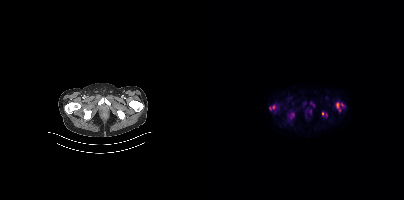
modality: PSMA PET/CT | tracer: 18F | view: axial
Coordinates are pixels of the whole 404×200 image, on the PET (right) panel. (showing 5 of 8 foci) PSMA-avid tumor lesion bounding boxes (x0, y0)-(x1, y1): (288, 112)-(294, 119) | (269, 106)-(274, 109) | (336, 103)-(339, 108). Small PSMA-avid foci (2 to 4 PET voxels across) near (center x, center y): (322, 113) | (342, 104).